Left: CT. Right: PSMA PET, same axial level, [18F]PSMA-1007 tracer. Acquired on GE Discovery 690. PET matrix 256×256, 2.7 mm in-plane voxel size.
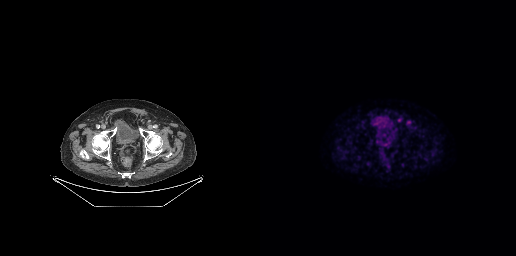
Coordinates are pixels of the whole 516×256 image, on the PET (right) panel. PSMA-avid tumor lesion bounding boxes:
| # | x0 | y0 | x1 | y1 |
|---|---|---|---|---|
| 1 | 397 | 118 | 401 | 122 |
Small PSMA-avid focus (2 to 4 PET voxels across) near (center x, center y): (409, 122).